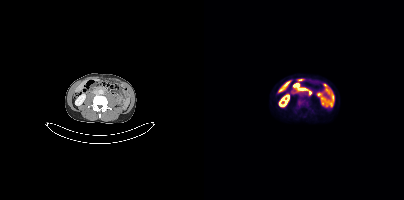
Left: CT. Right: PSMA PET, same axial level, 18F tracer. Coordinates are pixels of the whole 404×200 image, on the PET (right) panel. PSMA-avid tumor lesion bounding box (x0, y0)-(x1, y1): (298, 99)-(302, 104).